- Left: CT. Right: PSMA PET, same axial level, 18F tracer
- acquired on GE Discovery 690
- slice position z = -248 mm
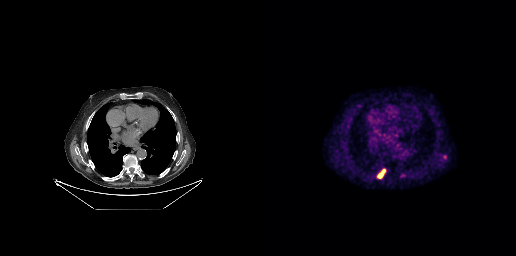
Findings: Coordinates are pixels of the whole 516×256 image, on the PET (right) panel. PSMA-avid tumor lesion bounding box (x0, y0)-(x1, y1): (377, 169)-(385, 178).